Two-panel axial: CT | PSMA PET, 18F tracer. Acquired on Siemens Biograph mCT Flow 20. PET matrix 200×200, 4.1 mm in-plane voxel size.
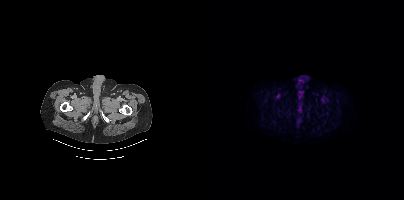
Coordinates are pixels of the whole 404×200 image, on the PET (right) panel. Small PSMA-avid focus (2 to 4 PET voxels across) near (center x, center y): (326, 98).